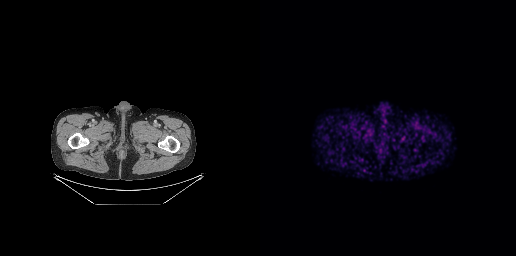
No PSMA-avid tumor lesions on this slice. Left: CT. Right: PSMA PET, same axial level, 68Ga tracer. PET matrix 256×256, 2.7 mm in-plane voxel size.